Two-panel axial: CT | PSMA PET, 18F-PSMA tracer. Slice position z = -318 mm.
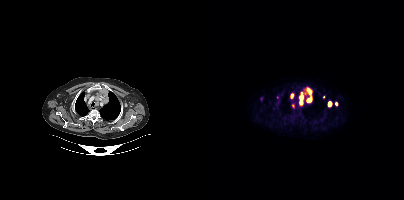
Coordinates are pixels of the whole 404×200 image, on the PET (right) panel. PSMA-avid tumor lesion bounding boxes (partial; 3 more foci not listed):
| # | x0 | y0 | x1 | y1 |
|---|---|---|---|---|
| 1 | 299 | 87 | 312 | 105 |
| 2 | 328 | 101 | 331 | 106 |
| 3 | 290 | 93 | 293 | 98 |
Small PSMA-avid foci (2 to 4 PET voxels across) near (center x, center y): (336, 103); (293, 106).